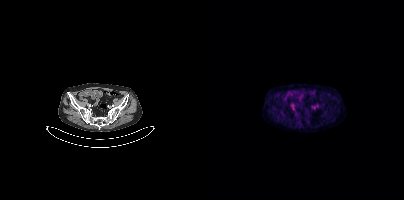
{"image_size":[404,200],"boxes_on":"pet_panel","coord_format":"x0,y0,x1,y1","psma_avid_lesions":false,"modality":"PSMA PET/CT","view":"axial","tracer":"18F"}